modality: PSMA PET/CT | tracer: 18F | view: axial | PET matrix: 200×200
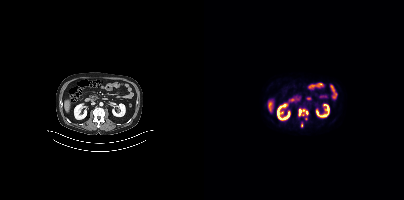
Coordinates are pixels of the whole 404×200 image, on the PET (right) panel. (showing 2 of 3 foci) PSMA-avid tumor lesion bounding box (x0,y0,x1,y1): [298,108,308,116]. Small PSMA-avid focus (2 to 4 PET voxels across) near (center x, center y): (301, 125).